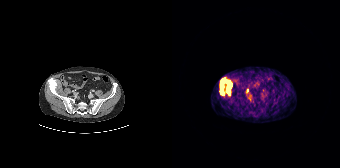
Coordinates are pixels of the whole 340×168 image, on the PET (right) panel. PSMA-avid tumor lesion bounding boxes:
| # | x0 | y0 | x1 | y1 |
|---|---|---|---|---|
| 1 | 220 | 78 | 232 | 95 |
Small PSMA-avid focus (2 to 4 PET voxels across) near (center x, center y): (247, 90).
Two-panel axial: CT | PSMA PET, 68Ga tracer.